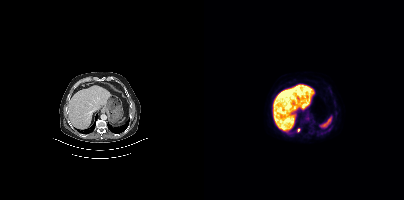
Coordinates are pixels of the whole 404×200 image, on the PET (right) panel. Small PSMA-avid focus (2 to 4 PET voxels across) near (center x, center y): (298, 130).